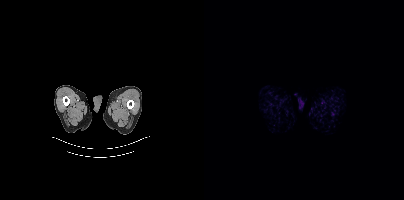
Two-panel axial: CT | PSMA PET, 18F tracer. Acquired on Siemens Biograph mCT Flow 20. Slice 4 of 427. No tumor lesions annotated on this slice.